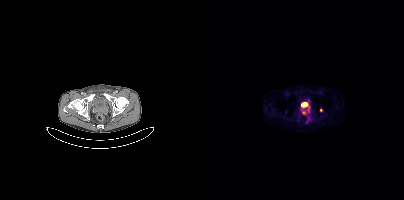
- Left: CT. Right: PSMA PET, same axial level, 68Ga tracer
- acquired on Siemens Biograph mCT Flow 20
- slice 58 of 409
- PET matrix 200×200, 4.1 mm in-plane voxel size
Findings: Coordinates are pixels of the whole 404×200 image, on the PET (right) panel. PSMA-avid tumor lesion bounding boxes (x1, y1, x2, y2): x1=302 y1=110 x2=305 y2=114; x1=306 y1=116 x2=310 y2=122; x1=307 y1=107 x2=309 y2=111. Small PSMA-avid focus (2 to 4 PET voxels across) near (center x, center y): (321, 109).